- Two-panel axial: CT | PSMA PET, 18F tracer
- acquired on Siemens Biograph mCT Flow 20
- PET matrix 200×200, 4.1 mm in-plane voxel size
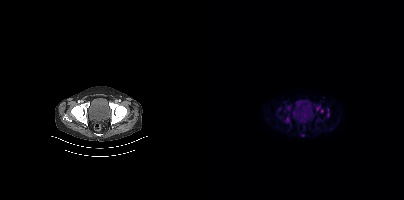
Findings: Coordinates are pixels of the whole 404×200 image, on the PET (right) panel. PSMA-avid tumor lesion bounding boxes (x0,y0,x1,y1): [316,105,323,112] [285,116,289,122] [327,108,329,117]. Small PSMA-avid foci (2 to 4 PET voxels across) near (center x, center y): (288, 107) (279, 108).